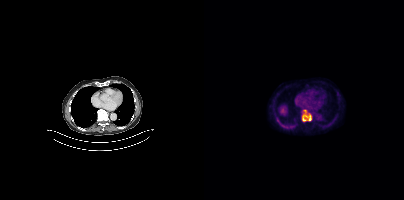
- Two-panel axial: CT | PSMA PET, [18F]PSMA-1007 tracer
- slice 261 of 423
- PET matrix 200×200, 4.1 mm in-plane voxel size
Findings: Coordinates are pixels of the whole 404×200 image, on the PET (right) panel. PSMA-avid tumor lesion bounding box (x1, y1, x2, y2): x1=302 y1=110 x2=311 y2=121.